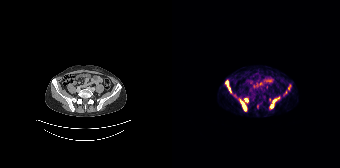
Coordinates are pixels of the whole 340×168 image, on the PET (right) panel. (showing 5 of 7 foci) PSMA-avid tumor lesion bounding boxes (x1, y1, x2, y2): x1=269 y1=97 x2=279 y2=109; x1=240 y1=99 x2=246 y2=110; x1=226 y1=81 x2=230 y2=91; x1=244 y1=98 x2=248 y2=102; x1=288 y1=85 x2=290 y2=89.